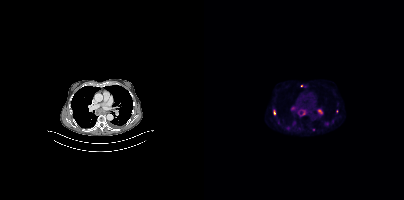
modality: PSMA PET/CT | tracer: 18F | view: axial
Coordinates are pixels of the whole 404×200 image, on the PET (right) panel. (showing 9 of 11 foci) PSMA-avid tumor lesion bounding boxes (x1, y1, x2, y2): x1=298 y1=109 x2=306 y2=116 / x1=318 y1=109 x2=322 y2=114. Small PSMA-avid foci (2 to 4 PET voxels across) near (center x, center y): (327, 123) / (292, 108) / (274, 112) / (288, 127) / (278, 122) / (313, 129) / (301, 85).